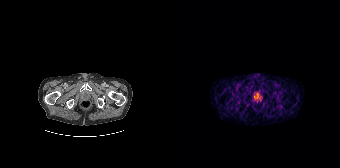
Findings: No PSMA-avid tumor lesions on this slice.
- Two-panel axial: CT | PSMA PET, 68Ga-PSMA tracer
- acquired on Siemens Biograph 64-4R TruePoint
- PET matrix 168×168, 4.1 mm in-plane voxel size